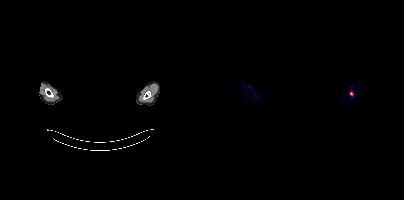
{"modality":"PSMA PET/CT","view":"axial","tracer":"18F-PSMA","image_size":[404,200],"boxes_on":"pet_panel","coord_format":"x0,y0,x1,y1","lesion_bboxes":[],"small_foci_centers":[[351,93]],"redaction":"head region blacked out before release"}